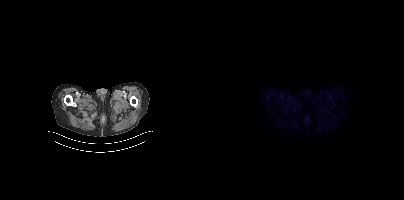
Findings: No PSMA-avid tumor lesions on this slice.
- Two-panel axial: CT | PSMA PET, 18F-PSMA tracer
- PET matrix 200×200, 4.1 mm in-plane voxel size